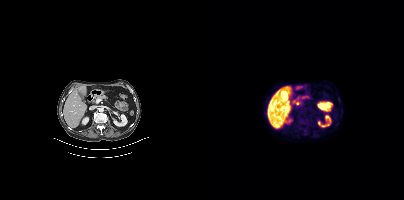
This slice has no annotated PSMA-avid lesion.